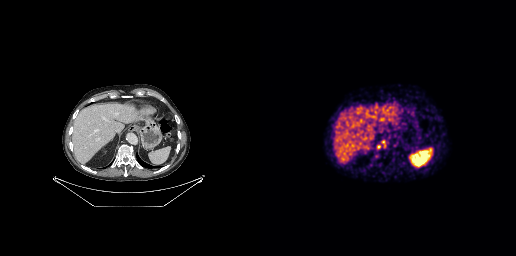
Two-panel axial: CT | PSMA PET, 68Ga tracer. Acquired on GE Discovery 690.
Coordinates are pixels of the whole 516×256 image, on the PET (right) panel. PSMA-avid tumor lesion bounding boxes:
| # | x0 | y0 | x1 | y1 |
|---|---|---|---|---|
| 1 | 377 | 145 | 380 | 149 |
| 2 | 382 | 141 | 385 | 147 |
Small PSMA-avid focus (2 to 4 PET voxels across) near (center x, center y): (376, 156).